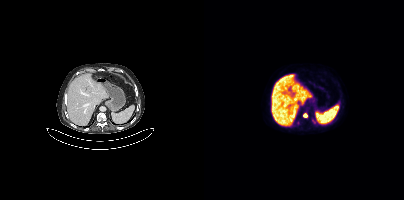
Findings: Coordinates are pixels of the whole 404×200 image, on the PET (right) panel. (showing 1 of 2 foci) Small PSMA-avid focus (2 to 4 PET voxels across) near (center x, center y): (305, 115).
Technique: Two-panel axial: CT | PSMA PET, [18F]PSMA-1007 tracer. slice position z = 244 mm.